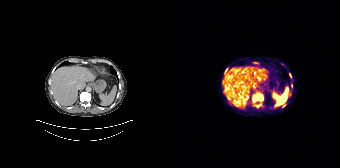
Coordinates are pixels of the whole 340×168 image, on the PET (right) panel. PSMA-avid tumor lesion bounding boxes (partial; 1 more focus not listed):
| # | x0 | y0 | x1 | y1 |
|---|---|---|---|---|
| 1 | 253 | 93 | 263 | 102 |
| 2 | 282 | 104 | 286 | 107 |
| 3 | 224 | 68 | 227 | 73 |
Small PSMA-avid foci (2 to 4 PET voxels across) near (center x, center y): (258, 105); (290, 75); (290, 93).
Two-panel axial: CT | PSMA PET, 68Ga-PSMA tracer. PET matrix 168×168, 4.1 mm in-plane voxel size.